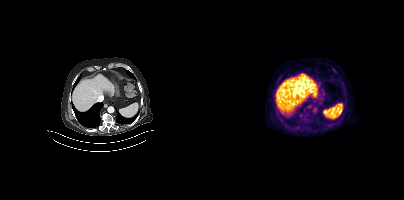
Left: CT. Right: PSMA PET, same axial level, [18F]PSMA-1007 tracer. No tumor lesions annotated on this slice.